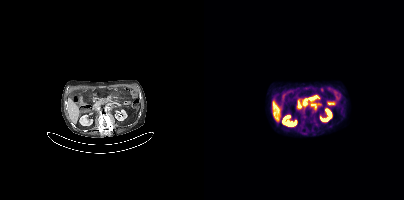
{"image_size":[404,200],"boxes_on":"pet_panel","coord_format":"x0,y0,x1,y1","partial":true,"lesion_bboxes":[[303,95,319,105]],"modality":"PSMA PET/CT","view":"axial","tracer":"18F"}